Two-panel axial: CT | PSMA PET, [18F]PSMA-1007 tracer. Acquired on Siemens Biograph mCT Flow 20.
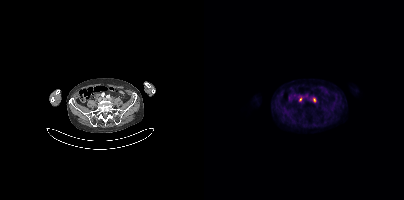
Coordinates are pixels of the whole 404×200 image, on the PET (right) panel. PSMA-avid tumor lesion bounding boxes:
| # | x0 | y0 | x1 | y1 |
|---|---|---|---|---|
| 1 | 313 | 97 | 315 | 101 |
| 2 | 299 | 97 | 301 | 101 |